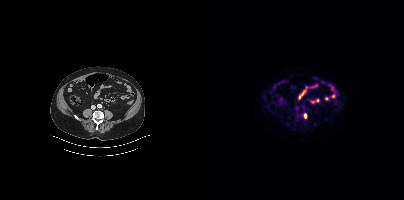
Findings: Coordinates are pixels of the whole 404×200 image, on the PET (right) panel. PSMA-avid tumor lesion bounding box (x1, y1, x2, y2): x1=304 y1=113 x2=306 y2=118.
- Paired axial CT (left) and PSMA PET (right), 18F-PSMA tracer
- slice position z = -654 mm